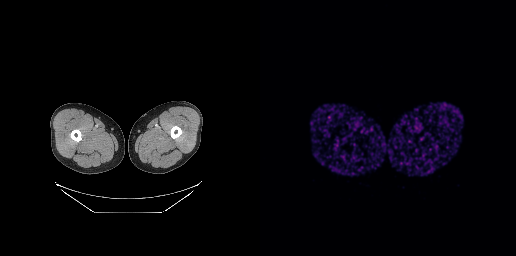
Negative for PSMA-avid disease on this slice.